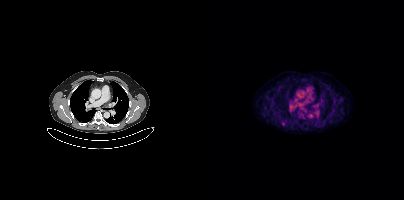
{"image_size":[404,200],"boxes_on":"pet_panel","coord_format":"x0,y0,x1,y1","lesion_bboxes":[],"small_foci_centers":[[282,123]],"modality":"PSMA PET/CT","view":"axial","tracer":"18F"}